Technique: Left: CT. Right: PSMA PET, same axial level, 68Ga-PSMA tracer. acquired on GE Discovery 690. slice 86 of 263.
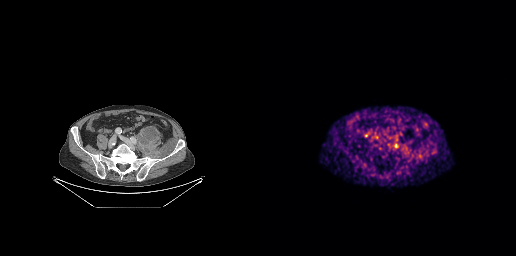
Findings: Coordinates are pixels of the whole 516×256 image, on the PET (right) panel. (showing 1 of 2 foci) Small PSMA-avid focus (2 to 4 PET voxels across) near (center x, center y): (406, 152).